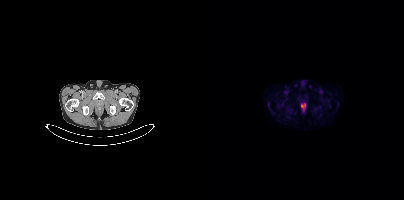
Coordinates are pixels of the whole 404×200 image, on the PET (right) panel. PSMA-avid tumor lesion bounding boxes:
| # | x0 | y0 | x1 | y1 |
|---|---|---|---|---|
| 1 | 301 | 104 | 305 | 107 |
Two-panel axial: CT | PSMA PET, 18F-PSMA tracer. Acquired on Siemens Biograph mCT Flow 20. Slice 57 of 393.